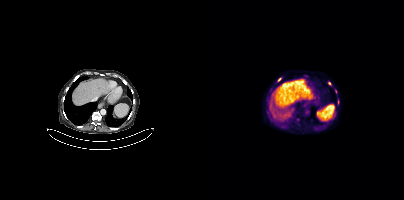
{"modality":"PSMA PET/CT","view":"axial","tracer":"18F-PSMA","image_size":[404,200],"boxes_on":"pet_panel","coord_format":"x0,y0,x1,y1","partial":true,"lesion_bboxes":[[277,78,281,81],[272,120,277,123],[338,100,339,104]],"small_foci_centers":[[329,83],[333,105],[305,75]]}